modality: PSMA PET/CT | tracer: 18F | view: axial | deidentification: rectangular block over head set to black
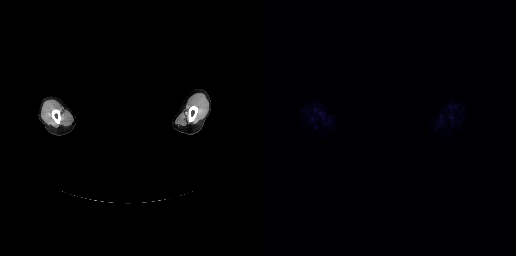
Negative for PSMA-avid disease on this slice.